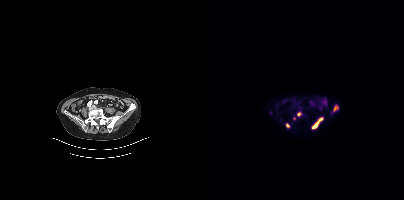
Technique: Left: CT. Right: PSMA PET, same axial level, 68Ga-PSMA tracer. slice position z = -1404 mm.
Findings: Coordinates are pixels of the whole 404×200 image, on the PET (right) panel. PSMA-avid tumor lesion bounding boxes (x0,y0,x1,y1): [333,105,338,111] [312,122,318,128] [319,117,323,121]. Small PSMA-avid foci (2 to 4 PET voxels across) near (center x, center y): (298, 114) (294, 118) (287, 125).